modality: PSMA PET/CT | tracer: 18F-PSMA | view: axial | deidentification: head region blacked out before release
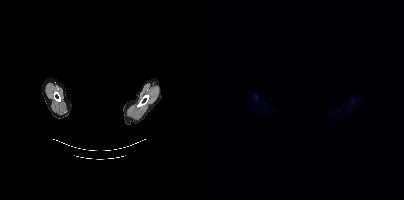
Negative for PSMA-avid disease on this slice.